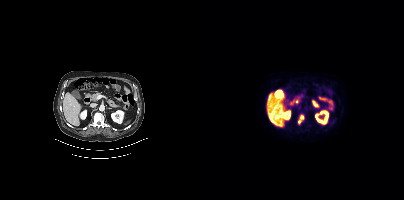
Coordinates are pixels of the whole 404×200 image, on the PET (right) panel. PSMA-avid tumor lesion bounding box (x0, y0)-(x1, y1): (298, 115)-(304, 123). Two-panel axial: CT | PSMA PET, 18F-PSMA tracer. Slice position z = -1150 mm. PET matrix 200×200, 4.1 mm in-plane voxel size.